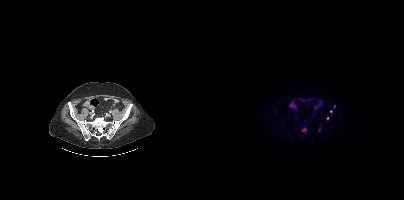
Findings: Coordinates are pixels of the whole 404×200 image, on the PET (right) panel. Small PSMA-avid foci (2 to 4 PET voxels across) near (center x, center y): (327, 118) (330, 111).
- Paired axial CT (left) and PSMA PET (right), 18F-PSMA tracer
- acquired on Siemens Biograph mCT Flow 20